modality: PSMA PET/CT | tracer: 18F-PSMA | view: axial | PET matrix: 168×168
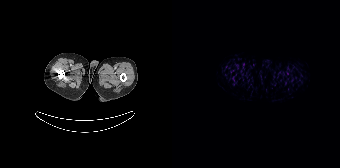
No tumor lesions annotated on this slice.